Left: CT. Right: PSMA PET, same axial level, [18F]PSMA-1007 tracer. PET matrix 200×200, 4.1 mm in-plane voxel size.
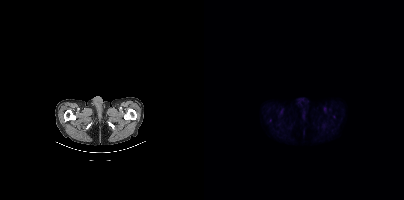
Negative for PSMA-avid disease on this slice.